Technique: Two-panel axial: CT | PSMA PET, [18F]PSMA-1007 tracer. acquired on GE Discovery 690. PET matrix 256×256, 2.7 mm in-plane voxel size.
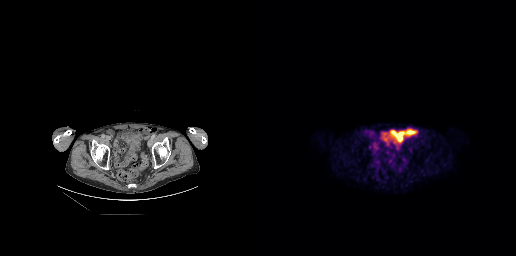
Findings: Negative for PSMA-avid disease on this slice.